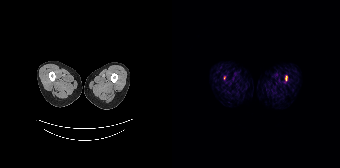
Coordinates are pixels of the whole 340×168 image, on the PET (right) panel. (showing 1 of 2 foci) PSMA-avid tumor lesion bounding box (x1, y1, x2, y2): x1=285 y1=76 x2=287 y2=80.
modality: PSMA PET/CT | tracer: [68Ga]Ga-PSMA-11 | view: axial | PET matrix: 168×168